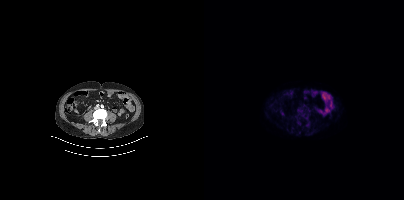
Technique: Two-panel axial: CT | PSMA PET, [18F]PSMA-1007 tracer. acquired on Siemens Biograph mCT Flow 20. slice 160 of 427.
Findings: No tumor lesions annotated on this slice.